- Two-panel axial: CT | PSMA PET, [68Ga]Ga-PSMA-11 tracer
- slice 95 of 165
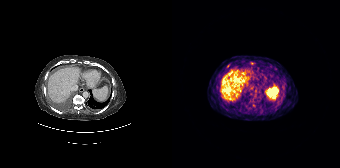
Findings: Coordinates are pixels of the whole 340×168 image, on the PET (right) panel. PSMA-avid tumor lesion bounding box (x0, y0)-(x1, y1): (250, 62)-(255, 64). Small PSMA-avid focus (2 to 4 PET voxels across) near (center x, center y): (228, 65).